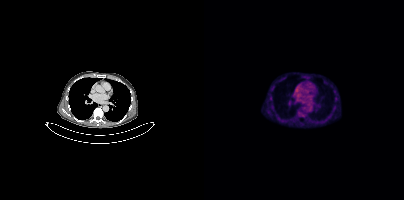
- Two-panel axial: CT | PSMA PET, 18F tracer
- slice 264 of 417
- PET matrix 200×200, 4.1 mm in-plane voxel size
Findings: Coordinates are pixels of the whole 404×200 image, on the PET (right) panel. Small PSMA-avid focus (2 to 4 PET voxels across) near (center x, center y): (270, 98).